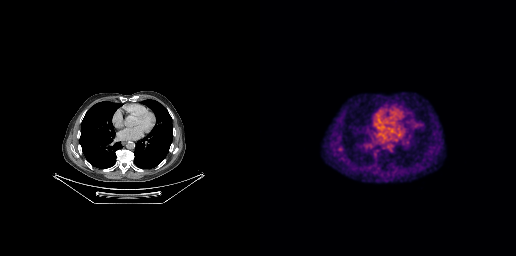
Only PSMA-avid lesion pieces thinner than 2 PET voxels on this slice (not listed). Two-panel axial: CT | PSMA PET, 18F tracer. Acquired on GE Discovery 690. PET matrix 256×256, 2.7 mm in-plane voxel size.